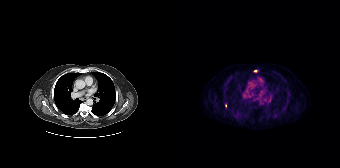
{"modality":"PSMA PET/CT","view":"axial","tracer":"18F-PSMA","image_size":[340,168],"boxes_on":"pet_panel","coord_format":"x0,y0,x1,y1","lesion_bboxes":[],"small_foci_centers":[[225,105],[255,70]]}